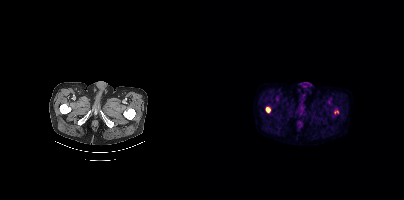
Findings: Coordinates are pixels of the whole 404×200 image, on the PET (right) panel. PSMA-avid tumor lesion bounding boxes (x0,y0,x1,y1): [266,107,270,112] [334,111,338,113].
- Two-panel axial: CT | PSMA PET, 18F-PSMA tracer
- slice position z = -492 mm
- PET matrix 200×200, 4.1 mm in-plane voxel size